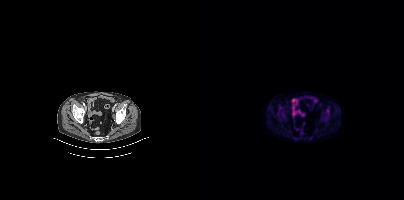
modality: PSMA PET/CT | tracer: 18F-PSMA | view: axial | PET matrix: 200×200
Coordinates are pixels of the whole 404×200 image, on the PET (right) panel. Small PSMA-avid focus (2 to 4 PET voxels across) near (center x, center y): (323, 119).